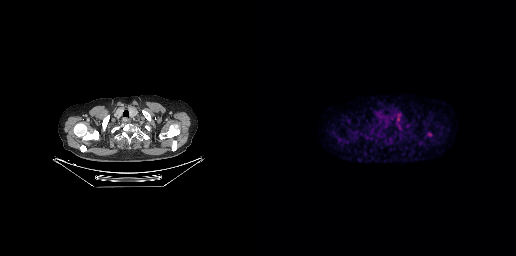
modality: PSMA PET/CT | tracer: [18F]PSMA-1007 | view: axial | PET matrix: 256×256
Coordinates are pixels of the whole 516×256 image, on the PET (right) panel. Small PSMA-avid focus (2 to 4 PET voxels across) near (center x, center y): (430, 134).